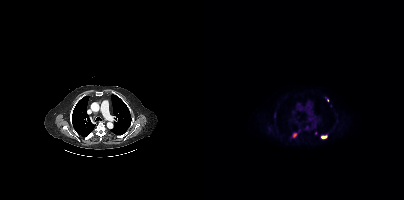
{"modality":"PSMA PET/CT","view":"axial","tracer":"18F","image_size":[404,200],"boxes_on":"pet_panel","coord_format":"x0,y0,x1,y1","partial":true,"lesion_bboxes":[[321,135,327,138]],"small_foci_centers":[[294,135]]}